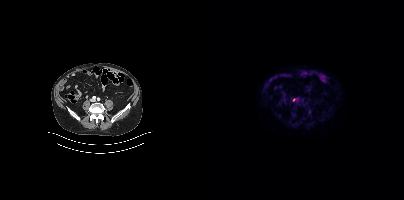
Left: CT. Right: PSMA PET, same axial level, 18F tracer. Acquired on Siemens Biograph mCT Flow 20. PET matrix 200×200, 4.1 mm in-plane voxel size. Coordinates are pixels of the whole 404×200 image, on the PET (right) panel. Small PSMA-avid focus (2 to 4 PET voxels across) near (center x, center y): (294, 100).